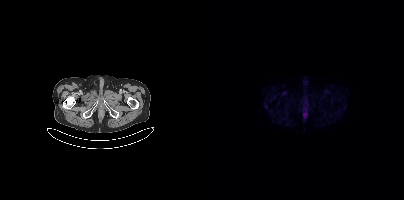
- Two-panel axial: CT | PSMA PET, 18F tracer
Findings: This slice has no annotated PSMA-avid lesion.